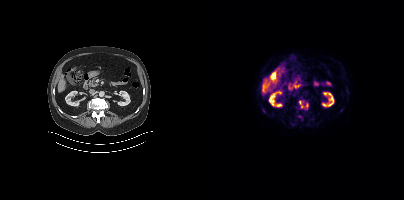
Two-panel axial: CT | PSMA PET, [18F]PSMA-1007 tracer. Slice 209 of 454. Coordinates are pixels of the whole 404×200 image, on the PET (right) panel. PSMA-avid tumor lesion bounding boxes (x1, y1, x2, y2): x1=299 y1=100 x2=303 y2=108 / x1=306 y1=103 x2=308 y2=108.